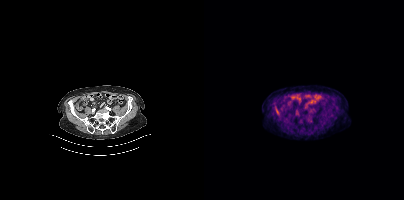
Only PSMA-avid lesion pieces thinner than 2 PET voxels on this slice (not listed).